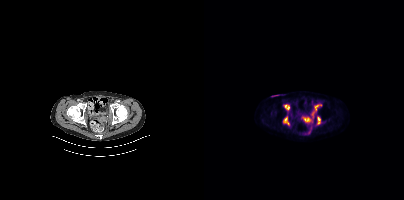
Technique: Two-panel axial: CT | PSMA PET, [18F]PSMA-1007 tracer.
Findings: Coordinates are pixels of the whole 404×200 image, on the PET (right) panel. (showing 5 of 7 foci) PSMA-avid tumor lesion bounding boxes (x1, y1, x2, y2): x1=283 y1=116 x2=288 y2=123; x1=283 y1=104 x2=288 y2=110; x1=318 y1=117 x2=320 y2=123; x1=304 y1=118 x2=309 y2=121; x1=315 y1=105 x2=318 y2=109.